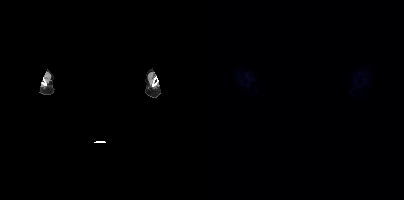
{"modality":"PSMA PET/CT","view":"axial","tracer":"[18F]PSMA-1007","image_size":[404,200],"boxes_on":"pet_panel","coord_format":"x0,y0,x1,y1","deidentification":"rectangular block over head set to black","psma_avid_lesions":false}